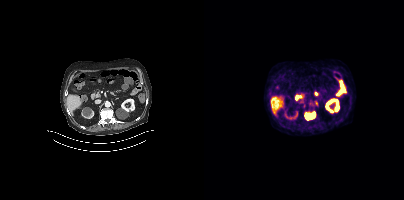
Coordinates are pixels of the whole 404×200 image, on the PET (right) panel. PSMA-avid tumor lesion bounding box (x0,y0,x1,y1): [305,111,315,120].